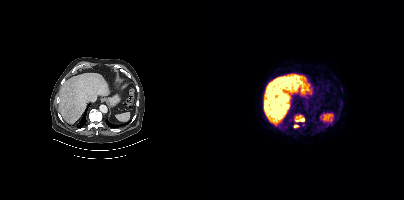
Paired axial CT (left) and PSMA PET (right), 18F tracer. PET matrix 200×200, 4.1 mm in-plane voxel size.
Coordinates are pixels of the whole 404×200 image, on the PET (right) panel. PSMA-avid tumor lesion bounding boxes:
| # | x0 | y0 | x1 | y1 |
|---|---|---|---|---|
| 1 | 295 | 115 | 304 | 121 |
| 2 | 294 | 125 | 298 | 127 |